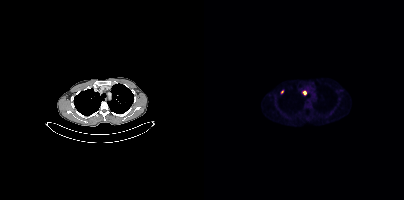
Coordinates are pixels of the whole 404×200 image, on the PET (right) panel. Small PSMA-avid foci (2 to 4 PET voxels across) near (center x, center y): (304, 92) / (282, 92). Paired axial CT (left) and PSMA PET (right), 18F tracer. Acquired on Siemens Biograph mCT Flow 20.